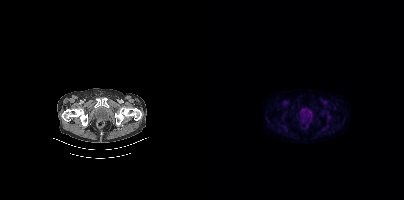
- Left: CT. Right: PSMA PET, same axial level, 18F tracer
- acquired on Siemens Biograph mCT Flow 20
- slice position z = -1502 mm
- PET matrix 200×200, 4.1 mm in-plane voxel size
Findings: Negative for PSMA-avid disease on this slice.